- Two-panel axial: CT | PSMA PET, 18F tracer
- PET matrix 200×200, 4.1 mm in-plane voxel size
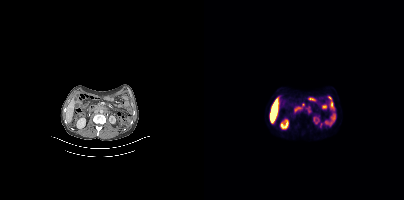
Findings: Coordinates are pixels of the whole 404×200 image, on the PET (right) panel. PSMA-avid tumor lesion bounding box (x0,y0,x1,y1): [301,103,311,113].